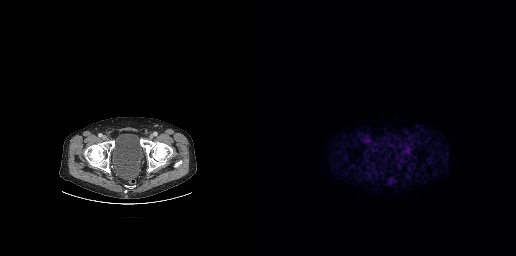
Technique: Left: CT. Right: PSMA PET, same axial level, 18F-PSMA tracer.
Findings: Coordinates are pixels of the whole 516×256 image, on the PET (right) panel. PSMA-avid tumor lesion bounding box (x1, y1, x2, y2): x1=405 y1=147 x2=411 y2=153.